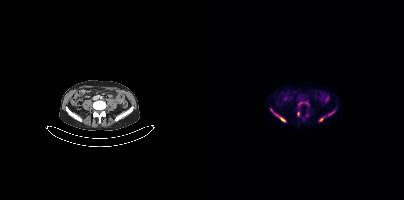
Coordinates are pixels of the whole 404×200 image, on the PET (right) panel. (showing 6 of 7 foci) PSMA-avid tumor lesion bounding boxes (x1, y1, x2, y2): x1=270 y1=108 x2=286 y2=122 / x1=319 y1=116 x2=325 y2=121 / x1=328 y1=110 x2=334 y2=115. Small PSMA-avid foci (2 to 4 PET voxels across) near (center x, center y): (298, 113) / (300, 103) / (306, 103).